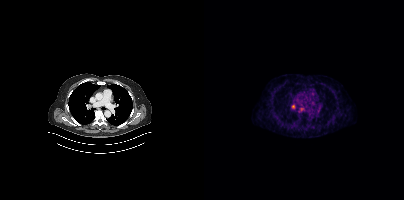
Coordinates are pixels of the whole 404×200 image, on the PET (right) panel. PSMA-avid tumor lesion bounding box (x1, y1, x2, y2): x1=291 y1=104 x2=295 y2=108.